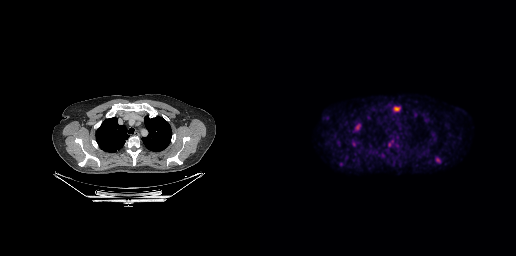
Coordinates are pixels of the whole 516×256 image, on the PET (right) panel. (showing 4 of 5 foci) PSMA-avid tumor lesion bounding box (x1, y1, x2, y2): x1=395 y1=107 x2=399 y2=110. Small PSMA-avid foci (2 to 4 PET voxels across) near (center x, center y): (357, 127) / (438, 160) / (353, 144). Left: CT. Right: PSMA PET, same axial level, [18F]PSMA-1007 tracer.